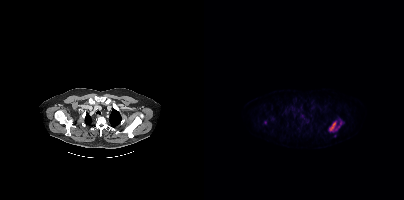
- Two-panel axial: CT | PSMA PET, [18F]PSMA-1007 tracer
- acquired on Siemens Biograph mCT Flow 20
- slice 335 of 417
Findings: Coordinates are pixels of the whole 404×200 image, on the PET (right) panel. (showing 1 of 3 foci) PSMA-avid tumor lesion bounding box (x0,y0,x1,y1): [330,119,342,130].